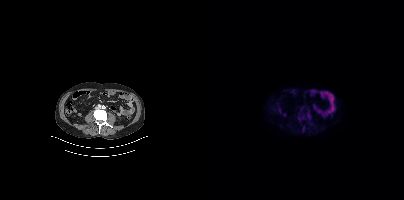
- Left: CT. Right: PSMA PET, same axial level, 18F tracer
- PET matrix 200×200, 4.1 mm in-plane voxel size
Findings: Coordinates are pixels of the whole 404×200 image, on the PET (right) panel. Small PSMA-avid focus (2 to 4 PET voxels across) near (center x, center y): (308, 115).